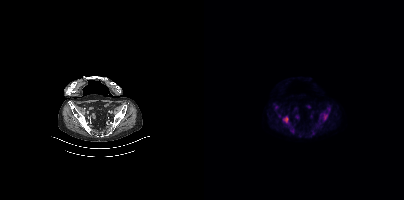
Coordinates are pixels of the whole 404×200 image, on the PET (right) panel. (showing 2 of 3 foci) PSMA-avid tumor lesion bounding boxes (x1, y1, x2, y2): x1=283 y1=116 x2=288 y2=122; x1=324 y1=114 x2=327 y2=119.